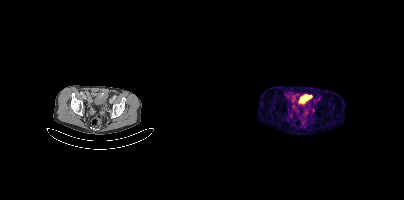
Left: CT. Right: PSMA PET, same axial level, 68Ga tracer. Slice 109 of 452. Coordinates are pixels of the whole 404×200 image, on the PET (right) panel. (showing 1 of 2 foci) Small PSMA-avid focus (2 to 4 PET voxels across) near (center x, center y): (313, 110).